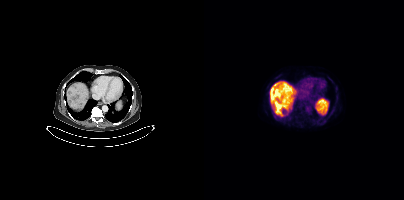
Technique: Two-panel axial: CT | PSMA PET, 18F-PSMA tracer. acquired on Siemens Biograph mCT Flow 20. slice position z = -1153 mm. PET matrix 200×200, 4.1 mm in-plane voxel size.
Findings: Coordinates are pixels of the whole 404×200 image, on the PET (right) panel. PSMA-avid tumor lesion bounding box (x0, y0)-(x1, y1): (270, 89)-(277, 96).